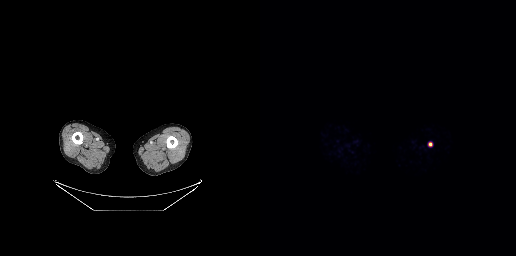
Left: CT. Right: PSMA PET, same axial level, 68Ga tracer. Slice 10 of 263.
Coordinates are pixels of the whole 516×256 image, on the PET (right) panel. PSMA-avid tumor lesion bounding boxes:
| # | x0 | y0 | x1 | y1 |
|---|---|---|---|---|
| 1 | 429 | 142 | 432 | 146 |